- Paired axial CT (left) and PSMA PET (right), 18F tracer
- PET matrix 200×200, 4.1 mm in-plane voxel size
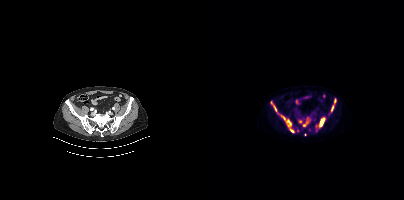
Findings: Coordinates are pixels of the whole 404×200 image, on the PET (right) panel. (showing 11 of 12 foci) PSMA-avid tumor lesion bounding boxes (x0,y0,x1,y1): [281,115,291,127] [319,118,325,126] [303,118,308,126] [270,101,276,111] [331,105,333,111]. Small PSMA-avid foci (2 to 4 PET voxels across) near (center x, center y): (292, 130) (300, 121) (316, 130) (334, 101) (297, 130) (305, 134).